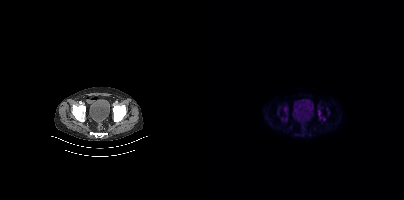
Left: CT. Right: PSMA PET, same axial level, [18F]PSMA-1007 tracer.
Coordinates are pixels of the whole 404×200 image, on the PET (right) panel. PSMA-avid tumor lesion bounding boxes:
| # | x0 | y0 | x1 | y1 |
|---|---|---|---|---|
| 1 | 318 | 109 | 325 | 120 |
| 2 | 284 | 107 | 286 | 113 |
Small PSMA-avid foci (2 to 4 PET voxels across) near (center x, center y): (286, 119); (328, 113); (326, 108); (281, 118).